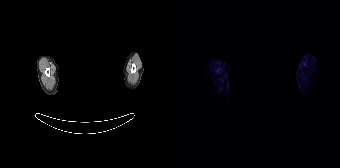
No tumor lesions annotated on this slice. Two-panel axial: CT | PSMA PET, 68Ga tracer. PET matrix 168×168, 4.1 mm in-plane voxel size. The face region was removed for patient privacy by blanking a rectangle over the head.